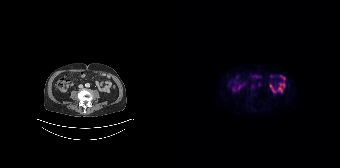
No tumor lesions annotated on this slice.